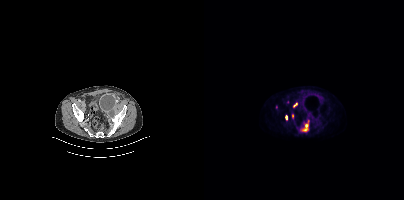
Findings: Coordinates are pixels of the whole 404×200 image, on the PET (right) panel. (showing 5 of 6 foci) PSMA-avid tumor lesion bounding boxes (x0,y0,x1,y1): [303,124,308,129], [285,115,287,119], [293,103,297,106]. Small PSMA-avid foci (2 to 4 PET voxels across) near (center x, center y): (276, 107), (292, 115).
Technique: Left: CT. Right: PSMA PET, same axial level, 18F-PSMA tracer.